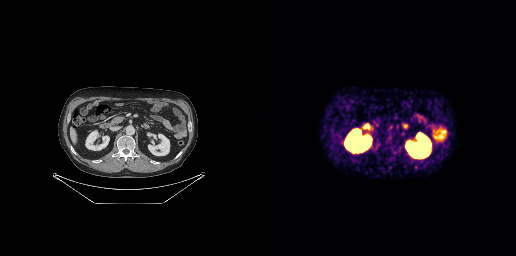
No tumor lesions annotated on this slice.